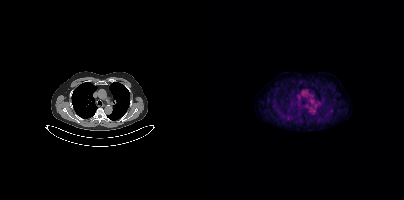
Only PSMA-avid lesion pieces thinner than 2 PET voxels on this slice (not listed).